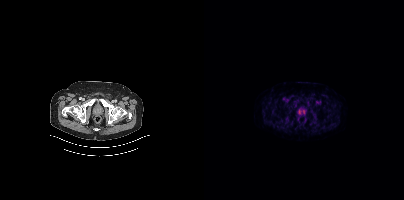
Paired axial CT (left) and PSMA PET (right), 18F tracer. Acquired on Siemens Biograph mCT Flow 20. Negative for PSMA-avid disease on this slice.